Two-panel axial: CT | PSMA PET, [18F]PSMA-1007 tracer. Acquired on Siemens Biograph mCT Flow 20. PET matrix 200×200, 4.1 mm in-plane voxel size.
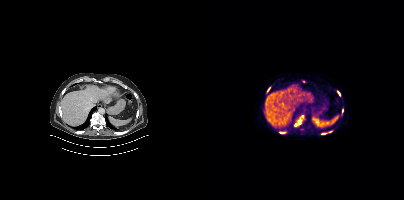
Coordinates are pixels of the whole 404×200 image, on the PET (right) panel. (showing 3 of 5 foci) PSMA-avid tumor lesion bounding boxes (x0,y0,x1,y1): [294,118,301,126] [337,91,340,95]. Small PSMA-avid focus (2 to 4 PET voxels across) near (center x, center y): (269, 88).